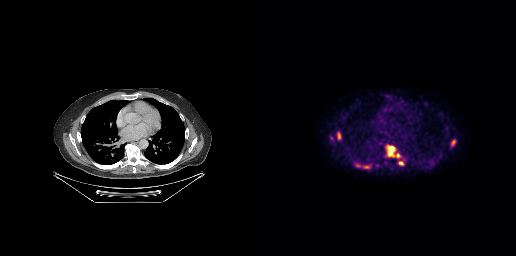
Coordinates are pixels of the whole 516×256 image, on the PET (right) panel. (showing 6 of 8 foci) PSMA-avid tumor lesion bounding boxes (x0,y0,x1,y1): [387,145,395,156], [451,139,455,146], [337,132,341,139], [398,161,403,165], [356,164,360,167]. Small PSMA-avid focus (2 to 4 PET voxels across) near (center x, center y): (397, 155).